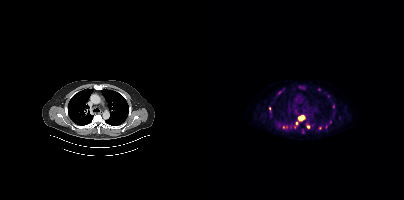
Findings: Coordinates are pixels of the whole 404×200 image, on the PET (right) panel. (showing 5 of 7 foci) PSMA-avid tumor lesion bounding box (x1, y1, x2, y2): x1=298 y1=115 x2=305 y2=121. Small PSMA-avid foci (2 to 4 PET voxels across) near (center x, center y): (308, 126) | (296, 123) | (269, 108) | (283, 127).
Technique: Two-panel axial: CT | PSMA PET, 18F-PSMA tracer. acquired on Siemens Biograph mCT Flow 20.